modality: PSMA PET/CT | tracer: [18F]PSMA-1007 | view: axial
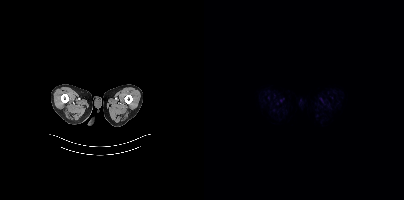
This slice has no annotated PSMA-avid lesion.